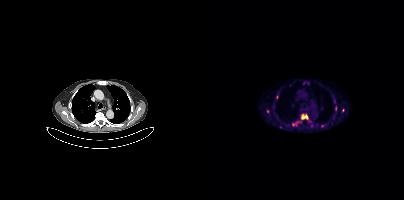
{"modality":"PSMA PET/CT","view":"axial","tracer":"[18F]PSMA-1007","image_size":[404,200],"boxes_on":"pet_panel","coord_format":"x0,y0,x1,y1","partial":true,"lesion_bboxes":[[301,114,308,119]],"small_foci_centers":[[335,108],[267,111],[322,125]]}